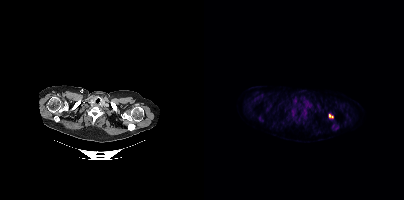
Coordinates are pixels of the whole 404×200 image, on the PET (right) panel. PSMA-avid tumor lesion bounding box (x1, y1, x2, y2): x1=328 y1=114 x2=333 y2=118.